Technique: Paired axial CT (left) and PSMA PET (right), [18F]PSMA-1007 tracer. acquired on Siemens Biograph mCT Flow 20. slice position z = -557 mm.
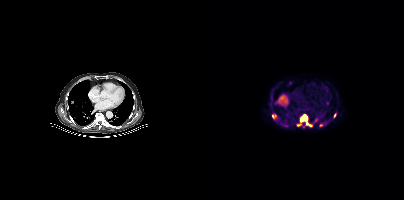
Findings: Coordinates are pixels of the whole 404×200 image, on the PET (right) panel. PSMA-avid tumor lesion bounding boxes (x1, y1, x2, y2): x1=297 y1=114 x2=312 y2=127; x1=272 y1=114 x2=276 y2=118. Small PSMA-avid foci (2 to 4 PET voxels across) near (center x, center y): (320, 125); (335, 115); (276, 102); (315, 120); (286, 125).